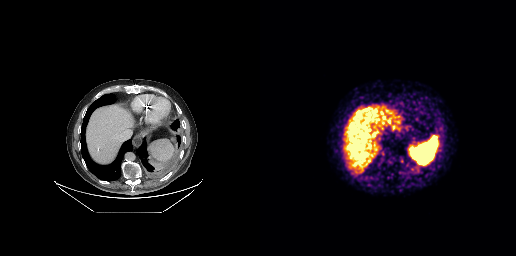
Findings: This slice has no annotated PSMA-avid lesion.
Technique: Two-panel axial: CT | PSMA PET, [68Ga]Ga-PSMA-11 tracer. acquired on GE Discovery 690. slice 188 of 299.